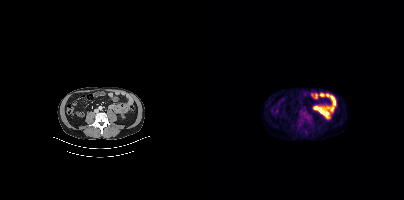
Technique: Two-panel axial: CT | PSMA PET, [18F]PSMA-1007 tracer.
Findings: Coordinates are pixels of the whole 404×200 image, on the PET (right) panel. PSMA-avid tumor lesion bounding box (x0,y0,x1,y1): [299,111,310,123].